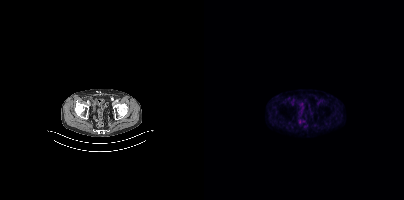
{"modality":"PSMA PET/CT","view":"axial","tracer":"[18F]PSMA-1007","image_size":[404,200],"boxes_on":"pet_panel","coord_format":"x0,y0,x1,y1","psma_avid_lesions":false}